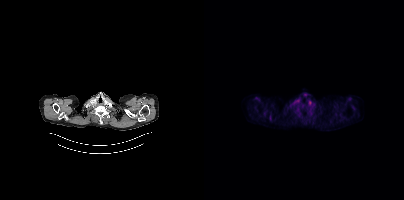
{"modality":"PSMA PET/CT","view":"axial","tracer":"18F-PSMA","image_size":[404,200],"boxes_on":"pet_panel","coord_format":"x0,y0,x1,y1","psma_avid_lesions":false}